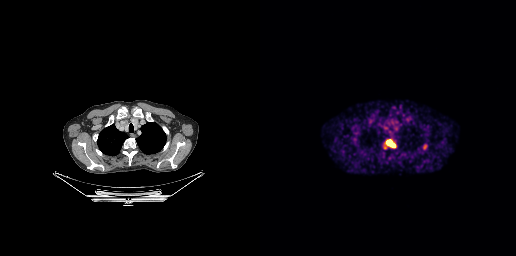
{"modality":"PSMA PET/CT","view":"axial","tracer":"68Ga-PSMA","image_size":[516,256],"boxes_on":"pet_panel","coord_format":"x0,y0,x1,y1","lesion_bboxes":[[387,140,395,147],[423,145,425,149]]}